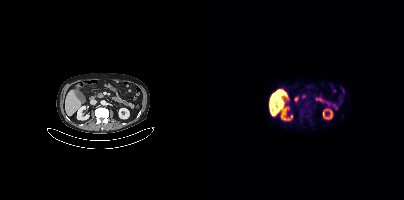
Two-panel axial: CT | PSMA PET, 18F tracer. Slice 181 of 429. This slice has no annotated PSMA-avid lesion.